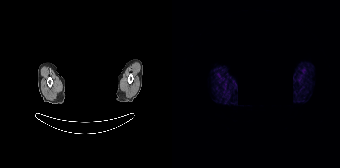
Privacy masking over the head, with the pixels inside a rectangle set to black. Two-panel axial: CT | PSMA PET, [68Ga]Ga-PSMA-11 tracer. Slice 175 of 195. No PSMA-avid tumor lesions on this slice.